modality: PSMA PET/CT | tracer: [18F]PSMA-1007 | view: axial | PET matrix: 200×200
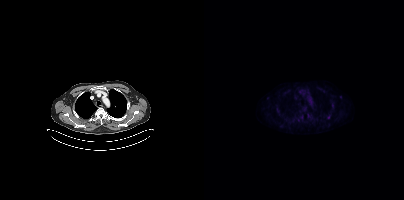
Coordinates are pixels of the whole 404×200 image, on the PET (right) panel. Small PSMA-avid foci (2 to 4 PET voxels across) near (center x, center y): (328, 117); (298, 120); (267, 97).